Two-panel axial: CT | PSMA PET, 18F-PSMA tracer. PET matrix 200×200, 4.1 mm in-plane voxel size.
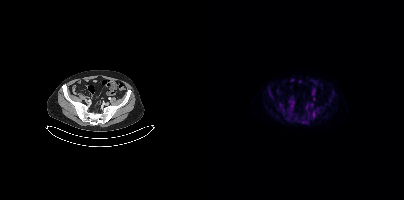
Coordinates are pixels of the whole 404×200 image, on the PET (right) panel. PSMA-avid tumor lesion bounding box (x1, y1, x2, y2): x1=313 y1=112 x2=314 y2=116.